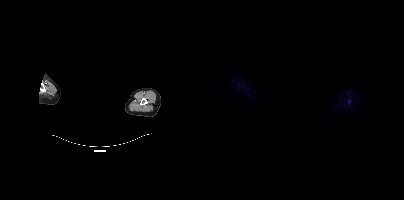
{"modality":"PSMA PET/CT","view":"axial","tracer":"18F-PSMA","image_size":[404,200],"boxes_on":"pet_panel","coord_format":"x0,y0,x1,y1","deidentification":"privacy mask over head","psma_avid_lesions":false}